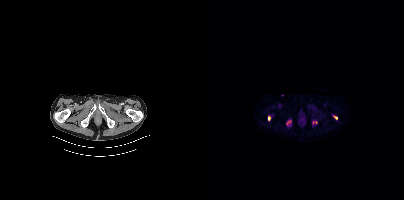
Coordinates are pixels of the whole 404×200 image, on the PET (right) panel. (showing 3 of 4 foci) PSMA-avid tumor lesion bounding box (x1, y1, x2, y2): x1=313 y1=121 x2=317 y2=123. Small PSMA-avid foci (2 to 4 PET voxels across) near (center x, center y): (335, 117); (269, 118).